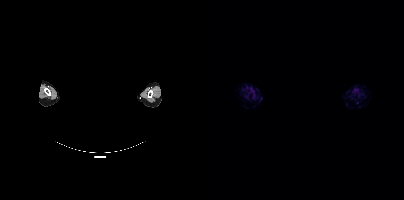
Technique: Two-panel axial: CT | PSMA PET, 18F tracer. slice position z = -195 mm.
Note: Privacy masking over the head, with the pixels inside a rectangle set to black.
Findings: Negative for PSMA-avid disease on this slice.